modality: PSMA PET/CT | tracer: 18F-PSMA | view: axial
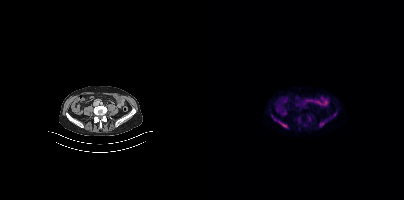
Coordinates are pixels of the whole 404×200 image, on the PET (right) panel. (showing 2 of 3 foci) PSMA-avid tumor lesion bounding boxes (x0,y0,x1,y1): [319,121,326,127]; [278,121,287,127].